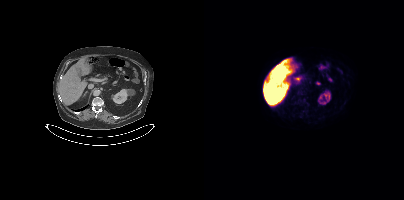
No tumor lesions annotated on this slice.